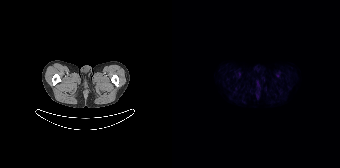
modality: PSMA PET/CT | tracer: [18F]PSMA-1007 | view: axial | PET matrix: 168×168
No PSMA-avid tumor lesions on this slice.